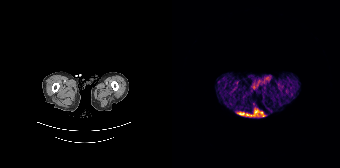
modality: PSMA PET/CT | tracer: 68Ga-PSMA | view: axial
This slice has no annotated PSMA-avid lesion.